- Left: CT. Right: PSMA PET, same axial level, 18F tracer
- acquired on Siemens Biograph mCT Flow 20
- slice position z = 402 mm
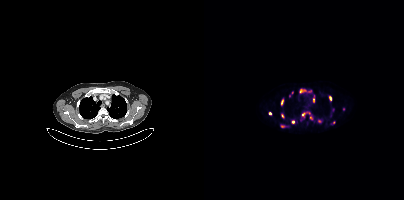
Findings: Coordinates are pixels of the whole 404×200 image, on the PET (right) panel. (showing 15 of 20 foci) PSMA-avid tumor lesion bounding boxes (x0,y0,x1,y1): [300,89,305,92], [313,95,314,102]. Small PSMA-avid foci (2 to 4 PET voxels across) near (center x, center y): (303, 114), (319, 121), (282, 126), (282, 115), (270, 113), (311, 118), (293, 122), (330, 98), (343, 109), (310, 91), (281, 103), (333, 122), (292, 92).